- Left: CT. Right: PSMA PET, same axial level, 18F tracer
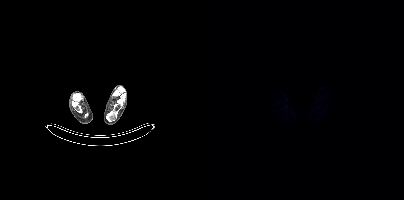
Findings: No tumor lesions annotated on this slice.